- Paired axial CT (left) and PSMA PET (right), 18F tracer
- acquired on Siemens Biograph mCT Flow 20
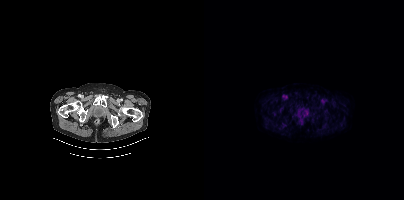
Findings: No PSMA-avid tumor lesions on this slice.